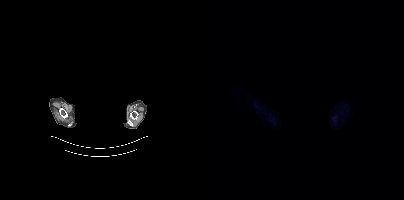
This slice has no annotated PSMA-avid lesion. De-identified by setting a box covering the face to black before release. Paired axial CT (left) and PSMA PET (right), [18F]PSMA-1007 tracer. PET matrix 200×200, 4.1 mm in-plane voxel size.